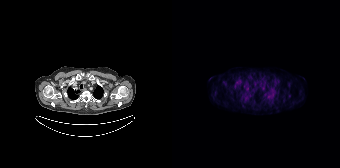
Technique: Paired axial CT (left) and PSMA PET (right), 18F-PSMA tracer.
Findings: No PSMA-avid tumor lesions on this slice.